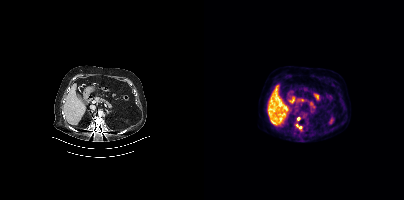
{"modality":"PSMA PET/CT","view":"axial","tracer":"18F-PSMA","image_size":[404,200],"boxes_on":"pet_panel","coord_format":"x0,y0,x1,y1","lesion_bboxes":[[296,124,302,129]],"small_foci_centers":[[298,118]]}